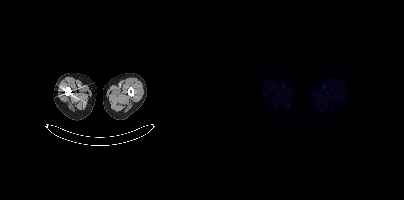
No PSMA-avid tumor lesions on this slice. Two-panel axial: CT | PSMA PET, 18F tracer. Slice 16 of 421. PET matrix 200×200, 4.1 mm in-plane voxel size.